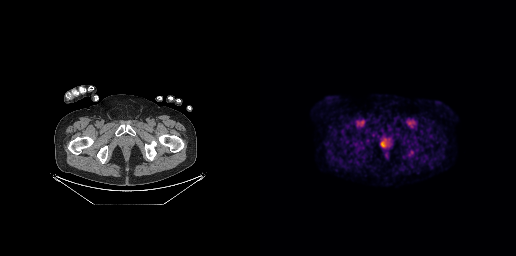
Technique: Left: CT. Right: PSMA PET, same axial level, 18F tracer. acquired on GE Discovery 690. slice 50 of 263. PET matrix 256×256, 2.7 mm in-plane voxel size.
Findings: Coordinates are pixels of the whole 516×256 image, on the PET (right) panel. PSMA-avid tumor lesion bounding box (x0,y0,x1,y1): [408,150,413,156]. Small PSMA-avid focus (2 to 4 PET voxels across) near (center x, center y): (384, 144).